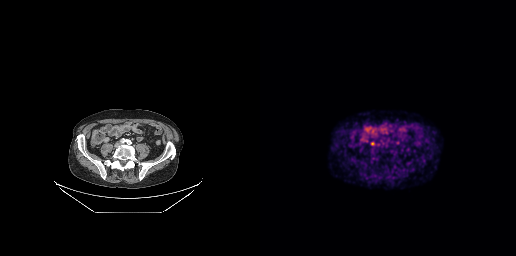
{"modality":"PSMA PET/CT","view":"axial","tracer":"68Ga","image_size":[516,256],"boxes_on":"pet_panel","coord_format":"x0,y0,x1,y1","lesion_bboxes":[],"small_foci_centers":[[372,143]]}